Any black rectangle over the head is a privacy mask, not anatomy. Two-panel axial: CT | PSMA PET, [18F]PSMA-1007 tracer. Acquired on Siemens Biograph mCT Flow 20. PET matrix 200×200, 4.1 mm in-plane voxel size.
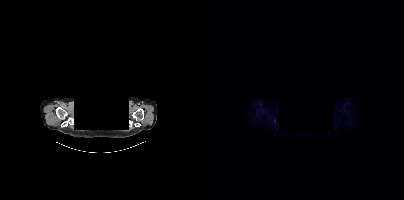
Coordinates are pixels of the whole 404×200 image, on the PET (right) panel. PSMA-avid tumor lesion bounding box (x0,y0,x1,y1): [274,118,275,123].